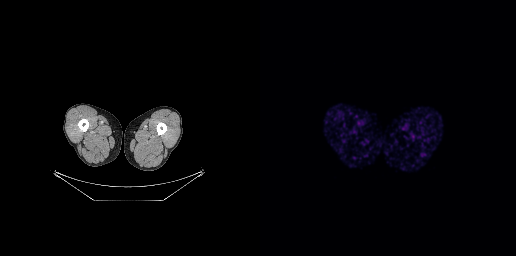
{"modality":"PSMA PET/CT","view":"axial","tracer":"68Ga","image_size":[516,256],"boxes_on":"pet_panel","coord_format":"x0,y0,x1,y1","psma_avid_lesions":false}